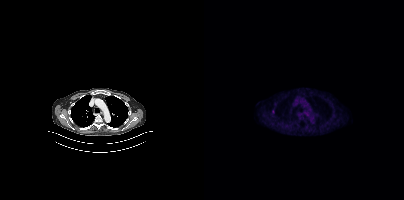
Two-panel axial: CT | PSMA PET, 18F-PSMA tracer. Slice 302 of 389. Coordinates are pixels of the whole 404×200 image, on the PET (right) panel. Small PSMA-avid focus (2 to 4 PET voxels across) near (center x, center y): (273, 111).